Two-panel axial: CT | PSMA PET, [18F]PSMA-1007 tracer. Slice 298 of 395.
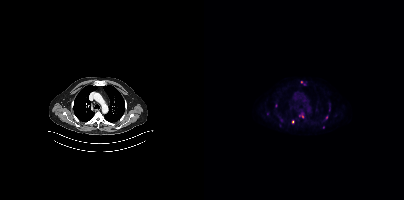
Coordinates are pixels of the whole 404×200 image, on the PET (right) panel. (showing 5 of 7 foci) Small PSMA-avid foci (2 to 4 PET voxels across) near (center x, center y): (276, 105) | (323, 127) | (301, 81) | (292, 121) | (302, 116).